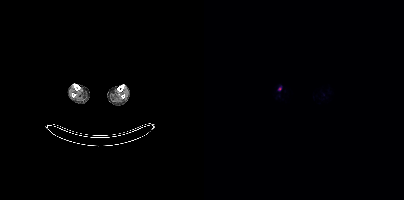
Paired axial CT (left) and PSMA PET (right), 18F-PSMA tracer. Slice 152 of 963. Coordinates are pixels of the whole 404×200 image, on the PET (right) panel. Small PSMA-avid focus (2 to 4 PET voxels across) near (center x, center y): (279, 88).